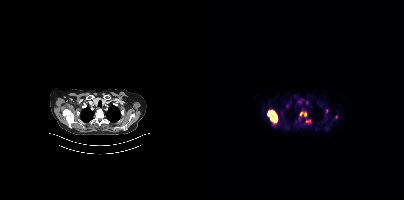
Technique: Left: CT. Right: PSMA PET, same axial level, [18F]PSMA-1007 tracer. slice position z = -1013 mm.
Findings: Coordinates are pixels of the whole 404×200 image, on the PET (right) panel. (showing 5 of 6 foci) PSMA-avid tumor lesion bounding boxes (x1, y1, x2, y2): x1=267 y1=110 x2=277 y2=122 / x1=300 y1=111 x2=306 y2=116 / x1=305 y1=119 x2=311 y2=123. Small PSMA-avid foci (2 to 4 PET voxels across) near (center x, center y): (336, 116) / (326, 110).